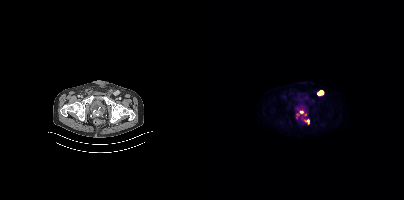
Left: CT. Right: PSMA PET, same axial level, [18F]PSMA-1007 tracer. Coordinates are pixels of the whole 404×200 image, on the PET (right) panel. PSMA-avid tumor lesion bounding boxes (x1, y1, x2, y2): x1=317 y1=90 x2=323 y2=95 | x1=297 y1=110 x2=303 y2=115 | x1=304 y1=119 x2=309 y2=124. Small PSMA-avid focus (2 to 4 PET voxels across) near (center x, center y): (305, 114).